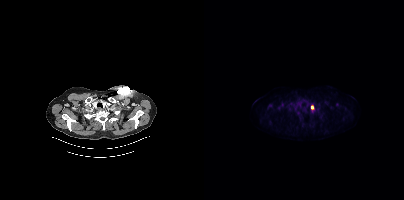
Coordinates are pixels of the whole 404×200 image, on the PET (right) panel. PSMA-avid tumor lesion bounding box (x0,y0,x1,y1): [311,105,313,109].